modality: PSMA PET/CT | tracer: 68Ga | view: axial
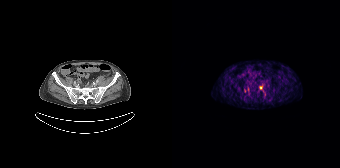
Coordinates are pixels of the whole 340×168 image, on the PET (right) panel. (showing 1 of 3 foci) Small PSMA-avid focus (2 to 4 PET voxels across) near (center x, center y): (261, 87).